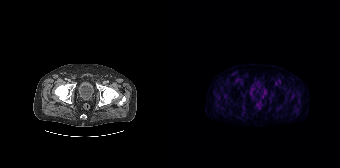
Technique: Two-panel axial: CT | PSMA PET, 18F-PSMA tracer. acquired on Siemens Biograph 64-4R TruePoint. slice position z = -1256 mm. PET matrix 168×168, 4.1 mm in-plane voxel size.
Findings: Negative for PSMA-avid disease on this slice.